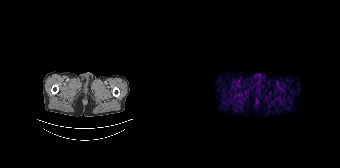
{"modality":"PSMA PET/CT","view":"axial","tracer":"[68Ga]Ga-PSMA-11","image_size":[340,168],"boxes_on":"pet_panel","coord_format":"x0,y0,x1,y1","psma_avid_lesions":false}